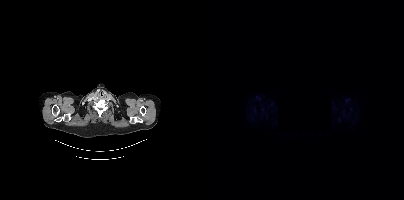
{"modality":"PSMA PET/CT","view":"axial","tracer":"18F-PSMA","image_size":[404,200],"boxes_on":"pet_panel","coord_format":"x0,y0,x1,y1","redaction":"rectangular block set to black","psma_avid_lesions":false}